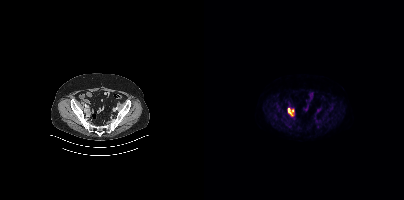
{"image_size":[404,200],"boxes_on":"pet_panel","coord_format":"x0,y0,x1,y1","lesion_bboxes":[[288,108,294,116]],"modality":"PSMA PET/CT","view":"axial","tracer":"[18F]PSMA-1007"}